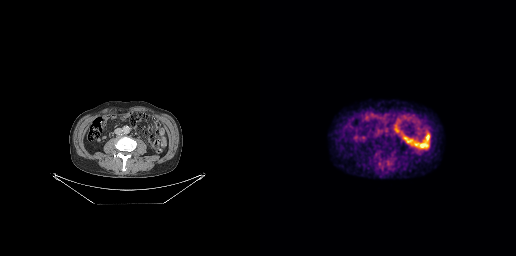
No PSMA-avid tumor lesions on this slice.